Left: CT. Right: PSMA PET, same axial level, 68Ga tracer. Acquired on Siemens Biograph mCT Flow 20. Slice 336 of 413. PET matrix 200×200, 4.1 mm in-plane voxel size.
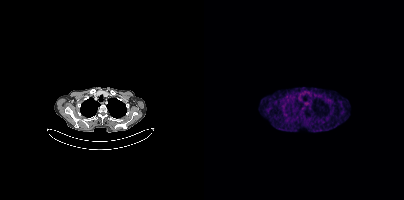
Negative for PSMA-avid disease on this slice.